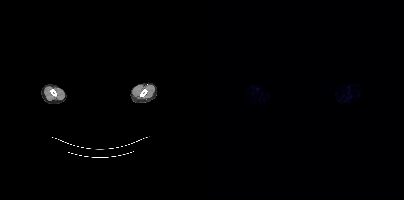
Negative for PSMA-avid disease on this slice. Left: CT. Right: PSMA PET, same axial level, [18F]PSMA-1007 tracer. Acquired on Siemens Biograph mCT Flow 20. Slice position z = -858 mm. A rectangular block over the head has been blanked out for de-identification.